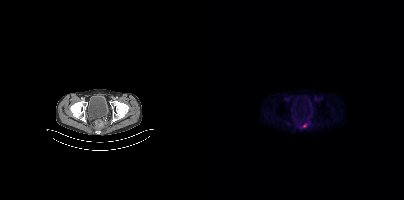
Coordinates are pixels of the whole 404×200 image, on the PET (right) panel. Small PSMA-avid foci (2 to 4 PET voxels across) near (center x, center y): (304, 125); (298, 127). Left: CT. Right: PSMA PET, same axial level, [18F]PSMA-1007 tracer. Slice 59 of 423.